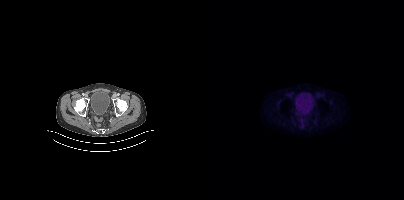
Paired axial CT (left) and PSMA PET (right), 18F tracer. Slice 69 of 405. PET matrix 200×200, 4.1 mm in-plane voxel size. No PSMA-avid tumor lesions on this slice.